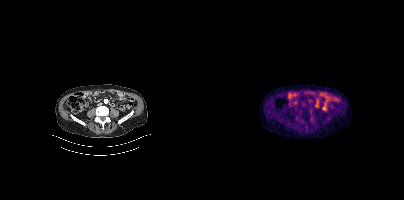
{"modality":"PSMA PET/CT","view":"axial","tracer":"18F-PSMA","image_size":[404,200],"boxes_on":"pet_panel","coord_format":"x0,y0,x1,y1","psma_avid_lesions":false}